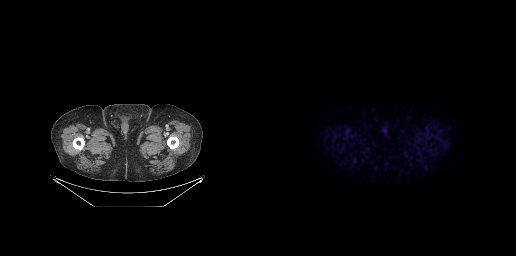
{"modality":"PSMA PET/CT","view":"axial","tracer":"18F","image_size":[516,256],"boxes_on":"pet_panel","coord_format":"x0,y0,x1,y1","psma_avid_lesions":false}